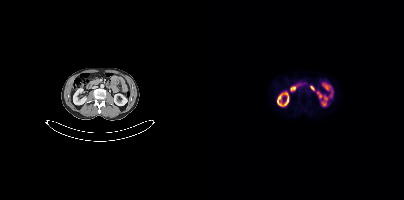
modality: PSMA PET/CT | tracer: 18F-PSMA | view: axial | PET matrix: 200×200
Negative for PSMA-avid disease on this slice.